Paired axial CT (left) and PSMA PET (right), 18F-PSMA tracer. Acquired on GE Discovery 690. Slice position z = -680 mm.
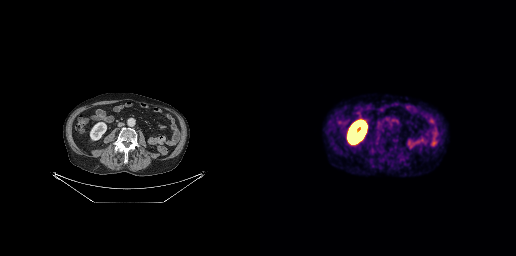
This slice has no annotated PSMA-avid lesion.